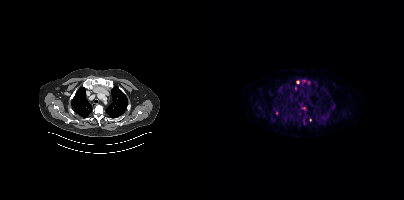
{"modality":"PSMA PET/CT","view":"axial","tracer":"18F-PSMA","image_size":[404,200],"boxes_on":"pet_panel","coord_format":"x0,y0,x1,y1","partial":true,"lesion_bboxes":[[301,117,308,125],[288,114,297,122],[331,105,335,109],[326,94,330,97],[301,107,305,110]],"small_foci_centers":[[299,114],[303,81],[309,82],[297,82],[310,119],[280,87],[329,113]]}